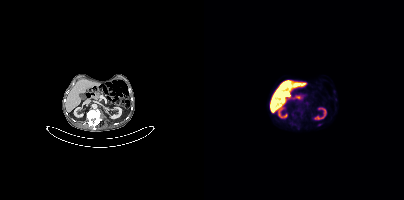
modality: PSMA PET/CT | tracer: 18F | view: axial
Negative for PSMA-avid disease on this slice.